Paired axial CT (left) and PSMA PET (right), 18F-PSMA tracer. Acquired on Siemens Biograph mCT Flow 20.
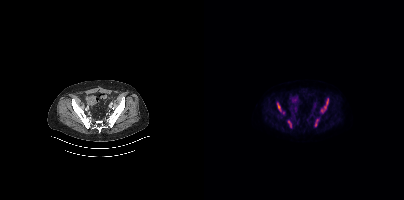
Coordinates are pixels of the whole 404×200 image, on the PET (right) panel. PSMA-avid tumor lesion bounding boxes (x0,y0,x1,y1): [321,99,328,112] [277,103,281,112] [288,120,291,127] [315,119,318,126]. Small PSMA-avid focus (2 to 4 PET voxels across) near (center x, center y): (283, 112).